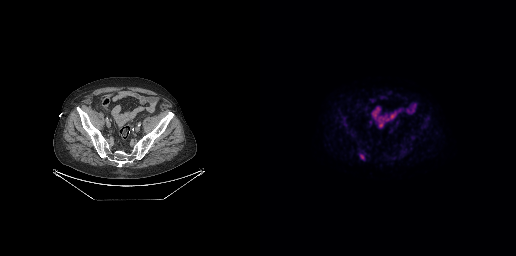
Coordinates are pixels of the whole 516×256 image, on the PET (right) panel. Small PSMA-avid focus (2 to 4 PET voxels across) near (center x, center y): (362, 156).